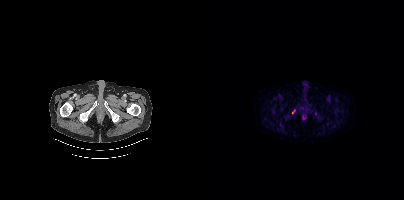
Findings: Coordinates are pixels of the whole 404×200 image, on the PET (right) panel. PSMA-avid tumor lesion bounding box (x0, y0)-(x1, y1): (292, 109)-(295, 113).
Technique: Two-panel axial: CT | PSMA PET, 18F-PSMA tracer. PET matrix 200×200, 4.1 mm in-plane voxel size.